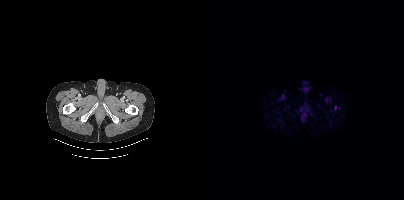
Findings: Coordinates are pixels of the whole 404×200 image, on the PET (right) panel. Small PSMA-avid focus (2 to 4 PET voxels across) near (center x, center y): (335, 108).
- Two-panel axial: CT | PSMA PET, 18F-PSMA tracer
- acquired on Siemens Biograph mCT Flow 20